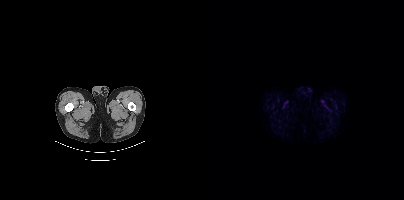
Paired axial CT (left) and PSMA PET (right), [18F]PSMA-1007 tracer. Acquired on Siemens Biograph mCT Flow 20. PET matrix 200×200, 4.1 mm in-plane voxel size. This slice has no annotated PSMA-avid lesion.